modality: PSMA PET/CT | tracer: 18F | view: axial
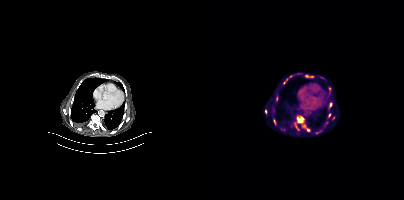
Coordinates are pixels of the whole 404×200 image, on the PET (right) panel. PSMA-avid tumor lesion bounding box (x0,y0,x1,y1): [297,117,303,122]. Small PSMA-avid foci (2 to 4 PET voxels across) near (center x, center y): (308, 130); (304, 125).